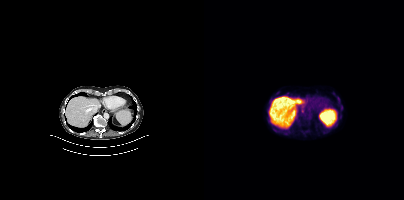
Coordinates are pixels of the whole 404×200 image, on the PET (right) panel. (showing 2 of 3 foci) Small PSMA-avid foci (2 to 4 PET voxels across) near (center x, center y): (302, 110) | (278, 93). Two-panel axial: CT | PSMA PET, 18F-PSMA tracer. Slice position z = -493 mm. PET matrix 200×200, 4.1 mm in-plane voxel size.